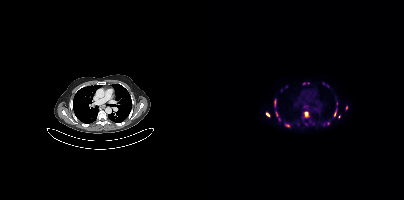
Technique: Two-panel axial: CT | PSMA PET, [18F]PSMA-1007 tracer. acquired on Siemens Biograph mCT Flow 20. slice position z = 342 mm. PET matrix 200×200, 4.1 mm in-plane voxel size.
Findings: Coordinates are pixels of the whole 404×200 image, on the PET (right) panel. (showing 13 of 17 foci) PSMA-avid tumor lesion bounding boxes (x1, y1, x2, y2): x1=304 y1=112 x2=308 y2=116 / x1=334 y1=108 x2=337 y2=116 / x1=285 y1=124 x2=289 y2=127 / x1=274 y1=99 x2=276 y2=103 / x1=276 y1=112 x2=277 y2=116. Small PSMA-avid foci (2 to 4 PET voxels across) near (center x, center y): (267, 114) / (346, 107) / (339, 117) / (328, 123) / (303, 83) / (306, 123) / (336, 103) / (323, 83).